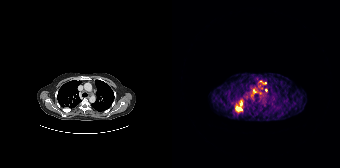
Findings: Coordinates are pixels of the whole 340×168 image, on the PET (right) panel. (showing 4 of 6 foci) PSMA-avid tumor lesion bounding boxes (x0, y0)-(x1, y1): (235, 99)-(243, 112); (253, 89)-(256, 93); (260, 81)-(266, 84). Small PSMA-avid focus (2 to 4 PET voxels across) near (center x, center y): (266, 90).
Technique: Paired axial CT (left) and PSMA PET (right), 68Ga tracer. acquired on Siemens Biograph 64-4R TruePoint. slice 144 of 195.